- Left: CT. Right: PSMA PET, same axial level, [18F]PSMA-1007 tracer
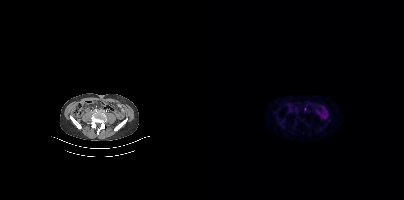
Findings: Coordinates are pixels of the whole 404×200 image, on the PET (right) panel. Small PSMA-avid focus (2 to 4 PET voxels across) near (center x, center y): (304, 109).